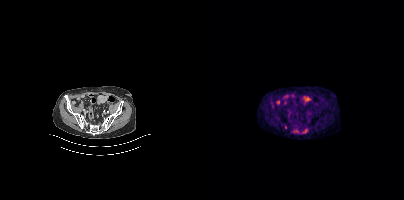
{"modality":"PSMA PET/CT","view":"axial","tracer":"18F","image_size":[404,200],"boxes_on":"pet_panel","coord_format":"x0,y0,x1,y1","lesion_bboxes":[],"small_foci_centers":[[285,127]]}